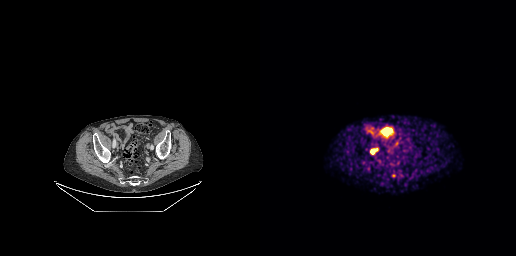
Coordinates are pixels of the whole 516×256 image, on the PET (right) panel. PSMA-avid tumor lesion bounding box (x0, y0)-(x1, y1): (370, 149)-(377, 153). Small PSMA-avid focus (2 to 4 PET voxels across) near (center x, center y): (393, 175).
modality: PSMA PET/CT | tracer: 68Ga | view: axial | PET matrix: 256×256